Technique: Left: CT. Right: PSMA PET, same axial level, 18F-PSMA tracer. acquired on GE Discovery 690. slice 28 of 263.
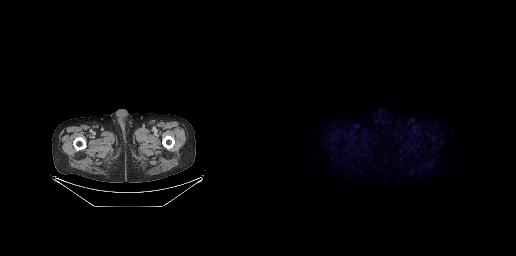
Findings: No PSMA-avid tumor lesions on this slice.